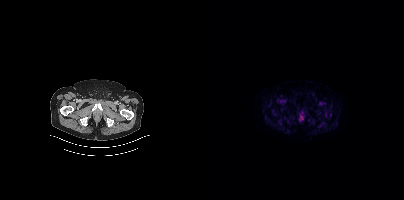
No tumor lesions annotated on this slice.